modality: PSMA PET/CT | tracer: [18F]PSMA-1007 | view: axial | PET matrix: 200×200
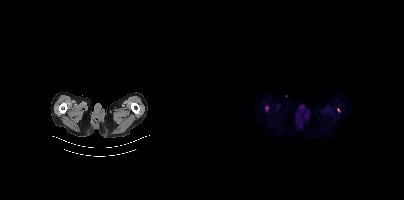
Coordinates are pixels of the whole 404×200 image, on the PET (right) panel. Small PSMA-avid foci (2 to 4 PET voxels across) near (center x, center y): (338, 109) (266, 107).